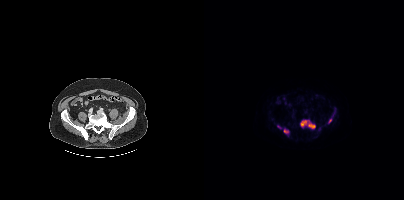
Left: CT. Right: PSMA PET, same axial level, 18F tracer.
Coordinates are pixels of the whole 404×200 image, on the PET (right) panel. PSMA-avid tumor lesion bounding boxes (partial; 1 more focus not listed):
| # | x0 | y0 | x1 | y1 |
|---|---|---|---|---|
| 1 | 300 | 120 | 315 | 128 |
| 2 | 284 | 130 | 288 | 133 |
Small PSMA-avid focus (2 to 4 PET voxels across) near (center x, center y): (330, 120).